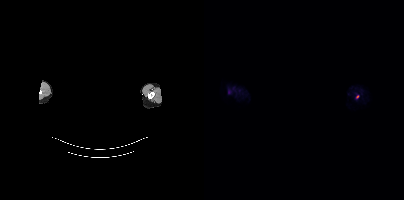
{"modality":"PSMA PET/CT","view":"axial","tracer":"[18F]PSMA-1007","image_size":[404,200],"boxes_on":"pet_panel","coord_format":"x0,y0,x1,y1","lesion_bboxes":[],"small_foci_centers":[[357,96]],"deidentification":"rectangular block over head set to black"}